Technique: Two-panel axial: CT | PSMA PET, 18F tracer.
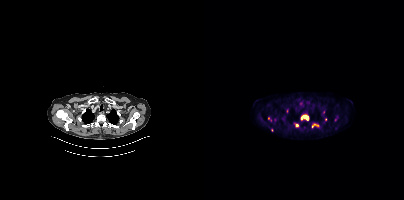
Findings: Coordinates are pixels of the whole 404×200 image, on the PET (right) panel. (showing 5 of 7 foci) PSMA-avid tumor lesion bounding boxes (x0,y0,x1,y1): [300,114,309,120]; [295,123,298,127]; [312,124,318,127]. Small PSMA-avid foci (2 to 4 PET voxels across) near (center x, center y): (268, 118); (325, 119).